- Two-panel axial: CT | PSMA PET, 18F-PSMA tracer
- acquired on Siemens Biograph mCT Flow 20
- slice 213 of 417
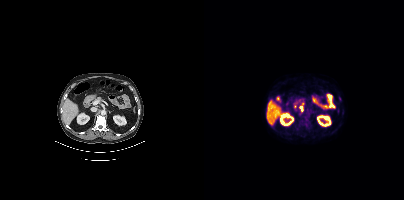
Findings: Coordinates are pixels of the whole 404×200 image, on the PET (right) panel. PSMA-avid tumor lesion bounding box (x0,y0,x1,y1): [300,106,302,110].